Left: CT. Right: PSMA PET, same axial level, 68Ga tracer. Acquired on Siemens Biograph mCT Flow 20. Slice 174 of 429. PET matrix 200×200, 4.1 mm in-plane voxel size.
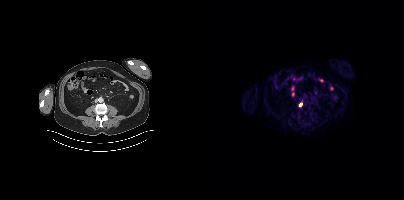
Coordinates are pixels of the whole 404×200 image, on the PET (right) panel. Small PSMA-avid focus (2 to 4 PET voxels across) near (center x, center y): (300, 104).